Technique: Left: CT. Right: PSMA PET, same axial level, [18F]PSMA-1007 tracer. acquired on Siemens Biograph mCT Flow 20.
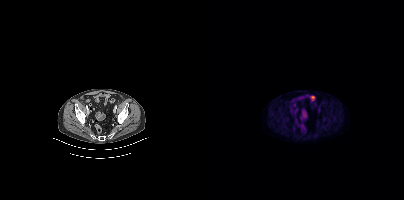
Findings: This slice has no annotated PSMA-avid lesion.